Two-panel axial: CT | PSMA PET, 18F-PSMA tracer. Slice position z = -272 mm. PET matrix 200×200, 4.1 mm in-plane voxel size. A rectangular block over the head has been blanked out for de-identification.
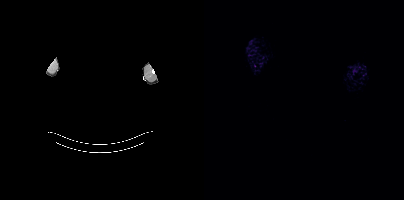
Negative for PSMA-avid disease on this slice.